Technique: Paired axial CT (left) and PSMA PET (right), 18F-PSMA tracer.
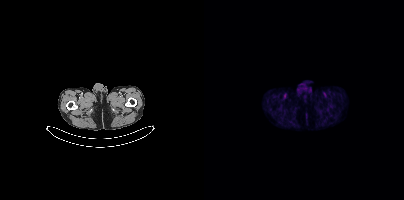
Findings: No tumor lesions annotated on this slice.